Technique: Two-panel axial: CT | PSMA PET, 18F-PSMA tracer. acquired on Siemens Biograph mCT Flow 20.
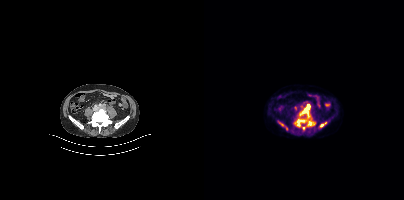
Findings: Coordinates are pixels of the whole 404×200 image, on the PET (right) panel. (showing 5 of 6 foci) PSMA-avid tumor lesion bounding boxes (x0,y0,x1,y1): [300,105,309,117]; [295,119,306,126]; [308,121,314,125]. Small PSMA-avid foci (2 to 4 PET voxels across) near (center x, center y): (321, 125); (303, 127).